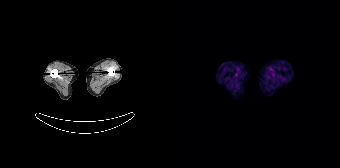
Negative for PSMA-avid disease on this slice.